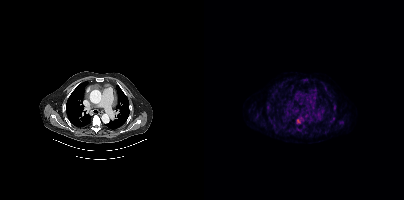
Coordinates are pixels of the whole 404×200 image, on the PET (right) panel. PSMA-avid tumor lesion bounding boxes (partial; 1 more focus not listed):
| # | x0 | y0 | x1 | y1 |
|---|---|---|---|---|
| 1 | 297 | 119 | 300 | 123 |
Paired axial CT (left) and PSMA PET (right), 18F-PSMA tracer. Acquired on Siemens Biograph mCT Flow 20. Slice 337 of 454. PET matrix 200×200, 4.1 mm in-plane voxel size.